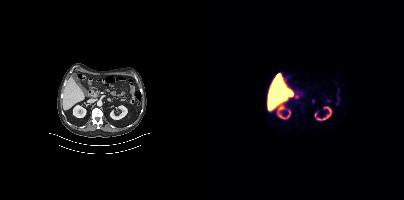
No PSMA-avid tumor lesions on this slice.